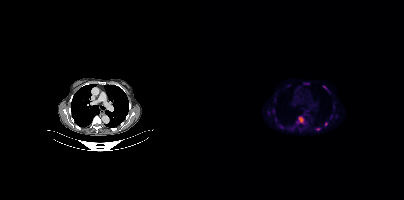
{"modality":"PSMA PET/CT","view":"axial","tracer":"18F","image_size":[404,200],"boxes_on":"pet_panel","coord_format":"x0,y0,x1,y1","partial":true,"lesion_bboxes":[[298,116,303,123],[323,85,327,89]],"small_foci_centers":[[317,129],[273,110],[268,112],[326,124]]}